Technique: Paired axial CT (left) and PSMA PET (right), [18F]PSMA-1007 tracer. slice position z = -1054 mm.
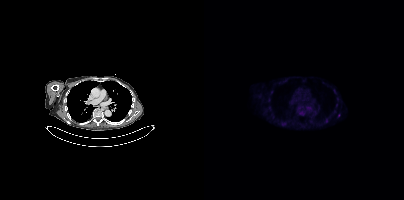
Findings: Coordinates are pixels of the whole 404×200 image, on the PET (right) panel. Small PSMA-avid foci (2 to 4 PET voxels across) near (center x, center y): (338, 115) (337, 98).